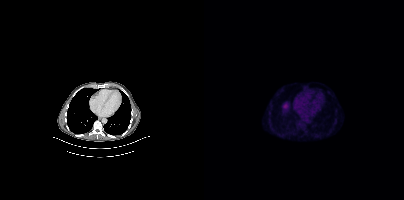
- Paired axial CT (left) and PSMA PET (right), 18F-PSMA tracer
- slice position z = -1164 mm
- PET matrix 200×200, 4.1 mm in-plane voxel size
Findings: No PSMA-avid tumor lesions on this slice.